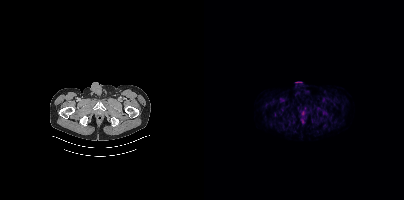
Findings: Only PSMA-avid lesion pieces thinner than 2 PET voxels on this slice (not listed).
Technique: Left: CT. Right: PSMA PET, same axial level, 18F tracer.